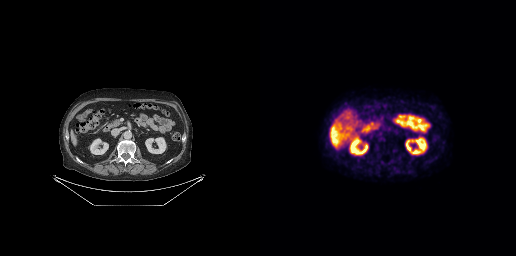
Findings: Negative for PSMA-avid disease on this slice.
Technique: Left: CT. Right: PSMA PET, same axial level, 18F tracer. acquired on GE Discovery 690. slice position z = -428 mm. PET matrix 256×256, 2.7 mm in-plane voxel size.